Technique: Paired axial CT (left) and PSMA PET (right), 18F-PSMA tracer. acquired on Siemens Biograph mCT Flow 20. PET matrix 200×200, 4.1 mm in-plane voxel size.
Note: An anonymization step blacked out a rectangle over the head in this scan.
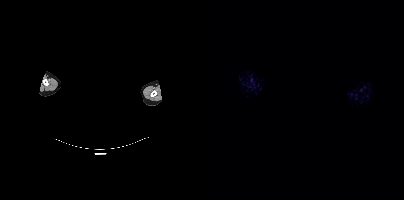
Findings: No tumor lesions annotated on this slice.